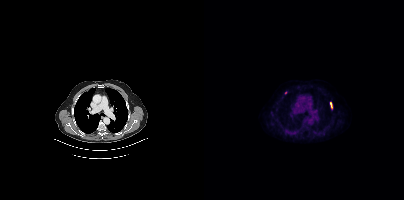
Coordinates are pixels of the whole 404×200 image, on the PET (right) panel. PSMA-avid tumor lesion bounding box (x0,y0,x1,y1): [330,102,332,108]. Small PSMA-avid focus (2 to 4 PET voxels across) near (center x, center y): (285, 92).